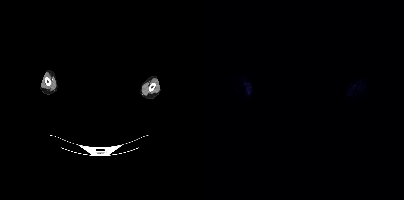
The face region was removed for patient privacy by blanking a rectangle over the head. Paired axial CT (left) and PSMA PET (right), 18F-PSMA tracer. Acquired on Siemens Biograph mCT Flow 20. Slice position z = -244 mm. PET matrix 200×200, 4.1 mm in-plane voxel size. No tumor lesions annotated on this slice.